Technique: Left: CT. Right: PSMA PET, same axial level, 68Ga tracer. slice 33 of 195. PET matrix 168×168, 4.1 mm in-plane voxel size.
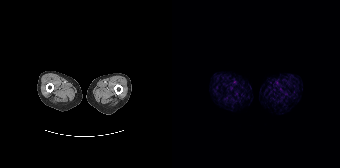
Findings: No tumor lesions annotated on this slice.